modality: PSMA PET/CT | tracer: 18F | view: axial | PET matrix: 200×200
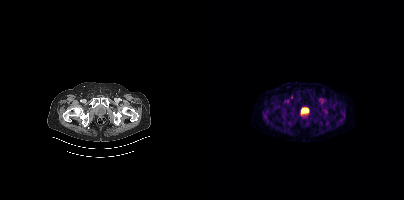
No PSMA-avid tumor lesions on this slice.